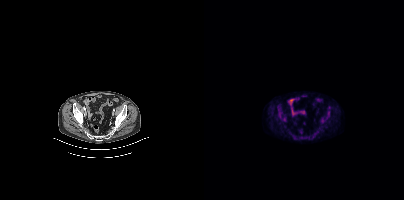
{"modality":"PSMA PET/CT","view":"axial","tracer":"[18F]PSMA-1007","image_size":[404,200],"boxes_on":"pet_panel","coord_format":"x0,y0,x1,y1","lesion_bboxes":[[320,117,327,123],[327,111,329,115],[277,107,279,111]],"small_foci_centers":[[284,120]]}